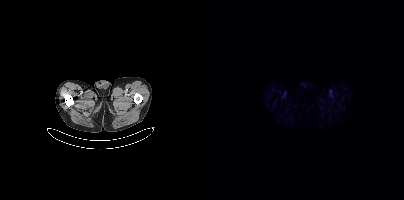
No tumor lesions annotated on this slice.
modality: PSMA PET/CT | tracer: 18F | view: axial | PET matrix: 200×200